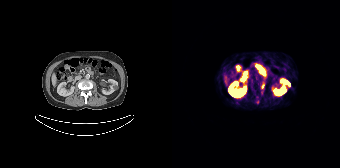
Coordinates are pixels of the whole 340×168 image, on the PET (right) panel. (showing 1 of 2 foci) PSMA-avid tumor lesion bounding box (x1, y1, x2, y2): x1=262 y1=84 x2=264 y2=88. Left: CT. Right: PSMA PET, same axial level, 68Ga tracer. Acquired on Siemens Biograph 64-4R TruePoint. PET matrix 168×168, 4.1 mm in-plane voxel size.